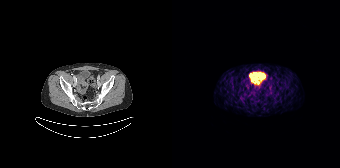
No tumor lesions annotated on this slice. Two-panel axial: CT | PSMA PET, 68Ga-PSMA tracer. Acquired on Siemens Biograph 64-4R TruePoint.